Left: CT. Right: PSMA PET, same axial level, [18F]PSMA-1007 tracer. Slice position z = -890 mm. Facial anatomy redacted by setting a rectangular region of the head to black.
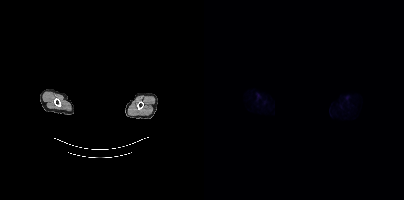
No PSMA-avid tumor lesions on this slice.